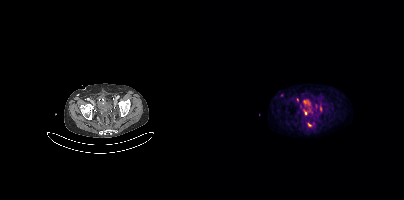
Coordinates are pixels of the whole 404×200 image, on the PET (right) panel. PSMA-avid tumor lesion bounding boxes:
| # | x0 | y0 | x1 | y1 |
|---|---|---|---|---|
| 1 | 303 | 109 | 310 | 115 |
| 2 | 307 | 122 | 311 | 126 |
| 3 | 320 | 105 | 322 | 111 |
Small PSMA-avid foci (2 to 4 PET voxels across) near (center x, center y): (297, 99); (281, 95).
Two-panel axial: CT | PSMA PET, 18F-PSMA tracer.